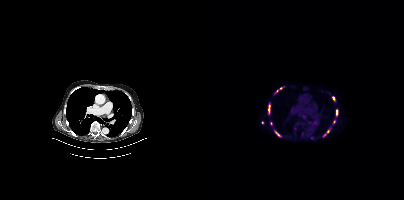
{"modality":"PSMA PET/CT","view":"axial","tracer":"68Ga","image_size":[404,200],"boxes_on":"pet_panel","coord_format":"x0,y0,x1,y1","partial":true,"lesion_bboxes":[[268,105,270,113],[324,130,329,135],[336,110,337,114]],"small_foci_centers":[[303,116],[333,98],[277,133],[280,87]]}